Technique: Left: CT. Right: PSMA PET, same axial level, 18F tracer. slice 112 of 411. PET matrix 200×200, 4.1 mm in-plane voxel size.
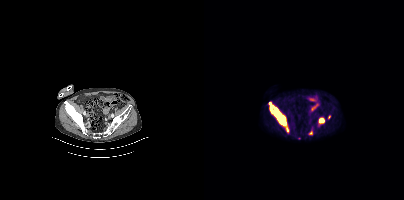
Findings: Coordinates are pixels of the whole 404×200 image, on the PET (right) panel. PSMA-avid tumor lesion bounding boxes (x1, y1, x2, y2): x1=268 y1=102 x2=288 y2=132 | x1=319 y1=117 x2=324 y2=123 | x1=328 y1=115 x2=330 y2=119. Small PSMA-avid focus (2 to 4 PET voxels across) near (center x, center y): (310, 132).